Two-panel axial: CT | PSMA PET, 18F tracer.
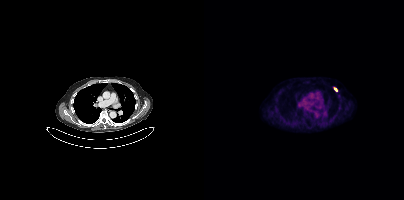
Coordinates are pixels of the whole 404×200 image, on the PET (right) panel. Small PSMA-avid focus (2 to 4 PET voxels across) near (center x, center y): (335, 89).